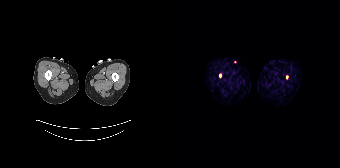
{"modality":"PSMA PET/CT","view":"axial","tracer":"[68Ga]Ga-PSMA-11","image_size":[340,168],"boxes_on":"pet_panel","coord_format":"x0,y0,x1,y1","partial":true,"lesion_bboxes":[],"small_foci_centers":[[286,77]]}